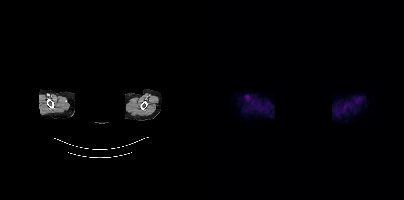
{"modality":"PSMA PET/CT","view":"axial","tracer":"18F-PSMA","image_size":[404,200],"boxes_on":"pet_panel","coord_format":"x0,y0,x1,y1","psma_avid_lesions":false,"de-identification":"rectangular block over head set to black"}